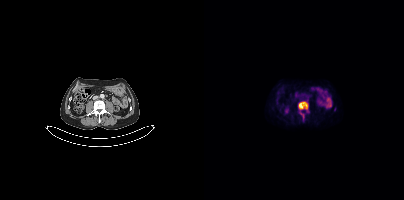
Technique: Paired axial CT (left) and PSMA PET (right), 18F tracer. acquired on Siemens Biograph mCT Flow 20. PET matrix 200×200, 4.1 mm in-plane voxel size.
Findings: Coordinates are pixels of the whole 404×200 image, on the PET (right) panel. PSMA-avid tumor lesion bounding boxes (x0,y0,x1,y1): [298,101,308,110], [300,113,303,118].